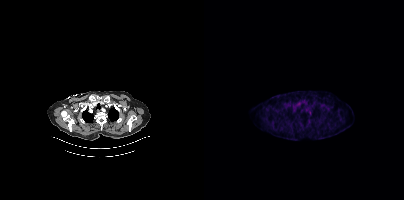
Findings: Coordinates are pixels of the whole 404×200 image, on the PET (right) panel. Small PSMA-avid focus (2 to 4 PET voxels across) near (center x, center y): (309, 113).
Technique: Left: CT. Right: PSMA PET, same axial level, [18F]PSMA-1007 tracer. slice position z = -922 mm.